- Left: CT. Right: PSMA PET, same axial level, 18F-PSMA tracer
- acquired on Siemens Biograph mCT Flow 20
- PET matrix 200×200, 4.1 mm in-plane voxel size
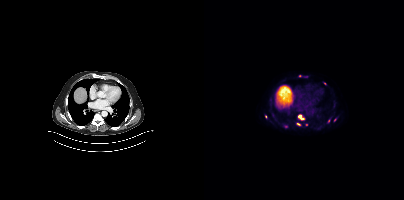
Findings: Coordinates are pixels of the whole 404×200 image, on the PET (right) panel. (showing 8 of 9 foci) PSMA-avid tumor lesion bounding box (x0, y0)-(x1, y1): (298, 114)-(304, 120). Small PSMA-avid foci (2 to 4 PET voxels across) near (center x, center y): (298, 124); (300, 75); (265, 116); (334, 120); (306, 124); (324, 83); (285, 126).